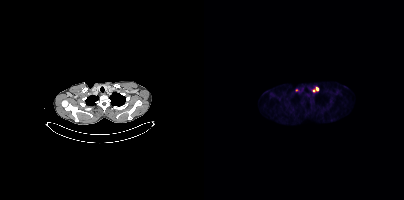
Coordinates are pixels of the whole 404×200 image, on the PET (right) panel. (showing 2 of 3 foci) Small PSMA-avid foci (2 to 4 PET voxels across) near (center x, center y): (317, 89), (313, 90).